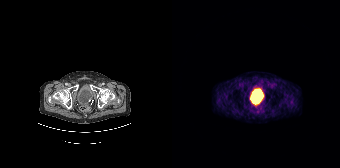
No PSMA-avid tumor lesions on this slice.